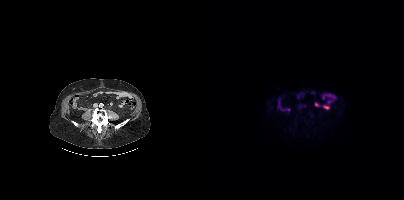
- Paired axial CT (left) and PSMA PET (right), [18F]PSMA-1007 tracer
- slice 143 of 389
- PET matrix 200×200, 4.1 mm in-plane voxel size
Findings: No tumor lesions annotated on this slice.